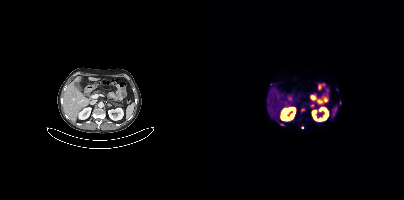
Findings: Coordinates are pixels of the whole 404×200 image, on the PET (right) panel. (showing 3 of 5 foci) Small PSMA-avid foci (2 to 4 PET voxels across) near (center x, center y): (281, 124) | (302, 127) | (271, 116).
- Two-panel axial: CT | PSMA PET, 68Ga tracer
- slice 209 of 411